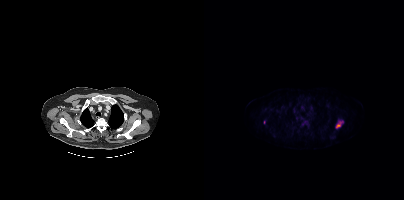
Coordinates are pixels of the whole 404×200 image, on the PET (right) panel. (showing 2 of 3 foci) PSMA-avid tumor lesion bounding box (x0,y0,x1,y1): [336,120,343,128]. Small PSMA-avid focus (2 to 4 PET voxels across) near (center x, center y): (303, 123). Two-panel axial: CT | PSMA PET, 18F-PSMA tracer. Acquired on Siemens Biograph mCT Flow 20.